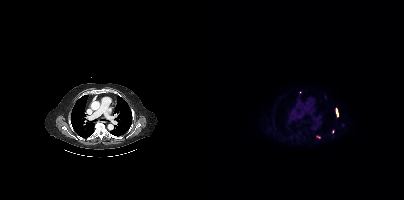
Paired axial CT (left) and PSMA PET (right), 18F tracer. Acquired on Siemens Biograph mCT Flow 20. Slice position z = -1018 mm. Coordinates are pixels of the whole 404×200 image, on the PET (right) panel. (showing 2 of 4 foci) PSMA-avid tumor lesion bounding box (x0, y0)-(x1, y1): (336, 108)-(338, 116). Small PSMA-avid focus (2 to 4 PET voxels across) near (center x, center y): (318, 137).